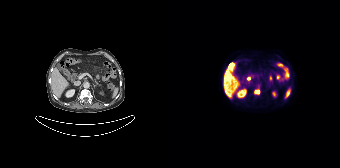
Coordinates are pixels of the whole 340×168 image, on the PET (right) panel. PSMA-avid tumor lesion bounding box (x1, y1, x2, y2): x1=254 y1=90 x2=259 y2=93. Two-panel axial: CT | PSMA PET, 18F tracer. PET matrix 168×168, 4.1 mm in-plane voxel size.